modality: PSMA PET/CT | tracer: 18F | view: axial
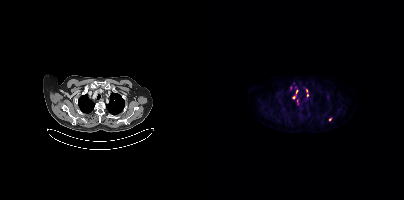
Coordinates are pixels of the whole 404×200 image, on the PET (right) panel. (showing 1 of 7 foci) Small PSMA-avid focus (2 to 4 PET voxels across) near (center x, center y): (290, 87).